modality: PSMA PET/CT | tracer: 18F-PSMA | view: axial
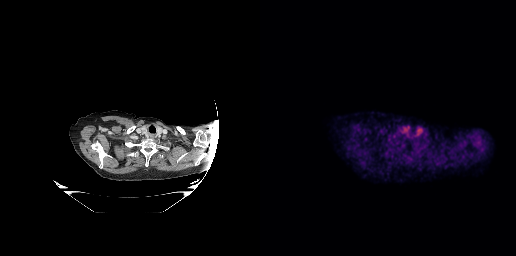
This slice has no annotated PSMA-avid lesion.